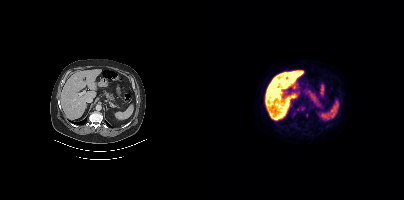
modality: PSMA PET/CT | tracer: 18F | view: axial | PET matrix: 200×200
Coordinates are pixels of the whole 404×200 image, on the PET (right) panel. PSMA-avid tumor lesion bounding box (x0,y0,x1,y1): [296,107,300,111].